Technique: Two-panel axial: CT | PSMA PET, 18F tracer. slice 318 of 448.
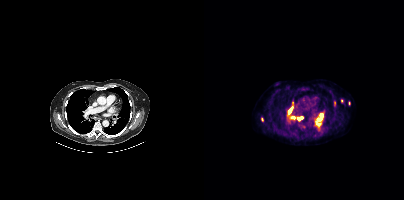
Findings: Coordinates are pixels of the whole 404×200 image, on the PET (right) panel. (showing 10 of 11 foci) PSMA-avid tumor lesion bounding boxes (x0,y0,x1,y1): [316,113,323,126] [289,101,293,112] [297,117,302,119]. Small PSMA-avid foci (2 to 4 PET voxels across) near (center x, center y): (289, 115) (262, 119) (293, 117) (341, 101) (349, 103) (303, 126) (334, 101).